Two-panel axial: CT | PSMA PET, 18F tracer. Slice position z = -84 mm.
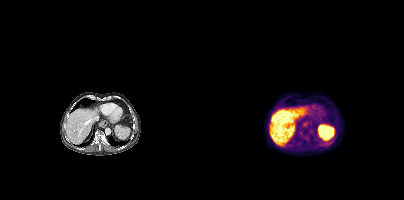
Coordinates are pixels of the whole 404×200 image, on the PET (right) panel. Small PSMA-avid foci (2 to 4 PET voxels across) near (center x, center y): (306, 137); (299, 142).